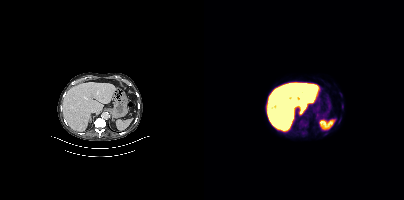
Two-panel axial: CT | PSMA PET, [18F]PSMA-1007 tracer. Acquired on Siemens Biograph mCT Flow 20. Coordinates are pixels of the whole 404×200 image, on the PET (right) panel. (showing 2 of 4 foci) PSMA-avid tumor lesion bounding box (x0,y0,x1,y1): [342,104,343,108]. Small PSMA-avid focus (2 to 4 PET voxels across) near (center x, center y): (340, 94).